modality: PSMA PET/CT | tracer: [18F]PSMA-1007 | view: axial
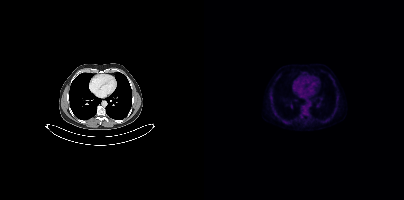
This slice has no annotated PSMA-avid lesion.